modality: PSMA PET/CT | tracer: 18F | view: axial
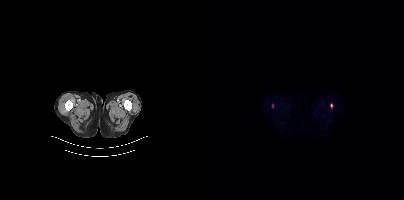
Coordinates are pixels of the whole 404×200 image, on the PET (right) panel. Small PSMA-avid foci (2 to 4 PET voxels across) near (center x, center y): (331, 105), (272, 105).